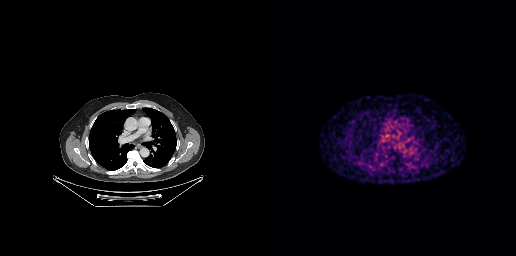
- Paired axial CT (left) and PSMA PET (right), 68Ga tracer
Findings: This slice has no annotated PSMA-avid lesion.